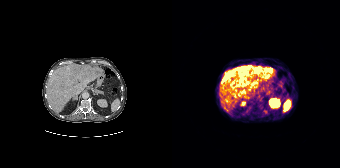
Coordinates are pixels of the whole 340×168 image, on the PET (right) panel. (showing 10 of 12 foci) PSMA-avid tumor lesion bounding boxes (x1, y1, x2, y2): x1=235 y1=65 x2=261 y2=80 / x1=230 y1=81 x2=249 y2=91 / x1=222 y1=75 x2=229 y2=82 / x1=265 y1=68 x2=271 y2=72 / x1=252 y1=80 x2=257 y2=85 / x1=238 y1=89 x2=245 y2=95 / x1=230 y1=70 x2=234 y2=74 / x1=232 y1=93 x2=236 y2=96 / x1=265 y1=75 x2=269 y2=77. Small PSMA-avid focus (2 to 4 PET voxels across) near (center x, center y): (238, 80).